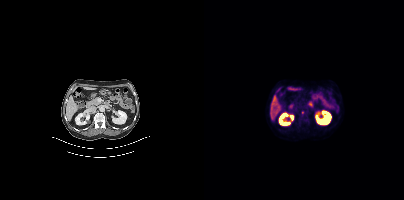
Technique: Left: CT. Right: PSMA PET, same axial level, 18F tracer. slice 202 of 427.
Findings: Coordinates are pixels of the whole 404×200 image, on the PET (right) panel. Small PSMA-avid focus (2 to 4 PET voxels across) near (center x, center y): (302, 112).